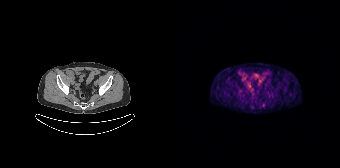
- Paired axial CT (left) and PSMA PET (right), 68Ga-PSMA tracer
- slice position z = -644 mm
- PET matrix 168×168, 4.1 mm in-plane voxel size
Findings: Only PSMA-avid lesion pieces thinner than 2 PET voxels on this slice (not listed).